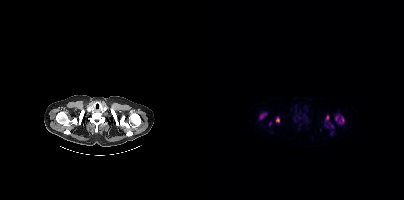
Paired axial CT (left) and PSMA PET (right), 18F tracer. Acquired on Siemens Biograph mCT Flow 20. PET matrix 200×200, 4.1 mm in-plane voxel size.
Coordinates are pixels of the whole 404×200 image, on the PET (right) panel. PSMA-avid tumor lesion bounding boxes (partial; 2 more foci not listed):
| # | x0 | y0 | x1 | y1 |
|---|---|---|---|---|
| 1 | 335 | 114 | 344 | 124 |
| 2 | 259 | 113 | 266 | 119 |
| 3 | 325 | 115 | 329 | 121 |
| 4 | 276 | 117 | 279 | 122 |
Small PSMA-avid foci (2 to 4 PET voxels across) near (center x, center y): (332, 126); (320, 128).